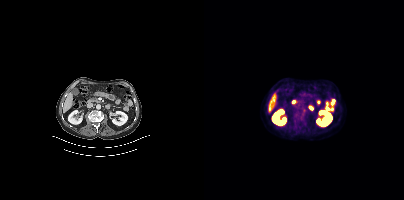
Coordinates are pixels of the whole 404×200 image, on the PET (right) panel. Small PSMA-avid focus (2 to 4 PET voxels across) near (center x, center y): (304, 110).